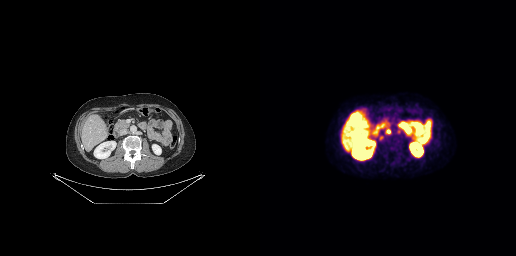
- Left: CT. Right: PSMA PET, same axial level, 18F tracer
- PET matrix 256×256, 2.7 mm in-plane voxel size
Findings: Coordinates are pixels of the whole 516×256 image, on the PET (right) panel. PSMA-avid tumor lesion bounding box (x0, y0)-(x1, y1): (386, 129)-(390, 133). Small PSMA-avid foci (2 to 4 PET voxels across) near (center x, center y): (398, 131); (381, 137).